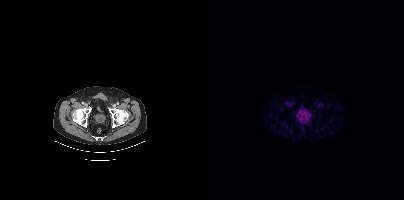
No PSMA-avid tumor lesions on this slice.